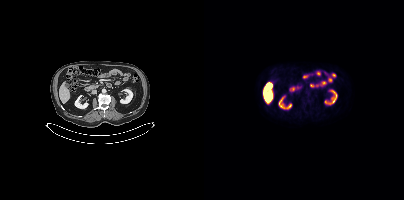
Left: CT. Right: PSMA PET, same axial level, [18F]PSMA-1007 tracer. Slice 173 of 403. PET matrix 200×200, 4.1 mm in-plane voxel size. Negative for PSMA-avid disease on this slice.